Paired axial CT (left) and PSMA PET (right), 18F-PSMA tracer. Acquired on Siemens Biograph mCT Flow 20. PET matrix 200×200, 4.1 mm in-plane voxel size.
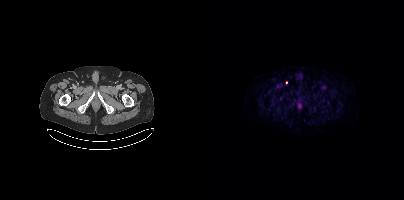
Coordinates are pixels of the whole 404×200 image, on the PET (right) panel. Small PSMA-avid focus (2 to 4 PET voxels across) near (center x, center y): (286, 82).